Two-panel axial: CT | PSMA PET, [18F]PSMA-1007 tracer.
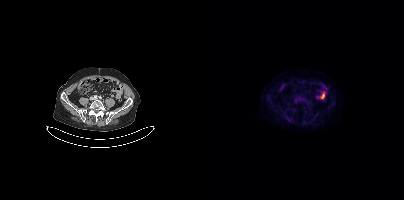
This slice has no annotated PSMA-avid lesion.